Paired axial CT (left) and PSMA PET (right), [18F]PSMA-1007 tracer. PET matrix 200×200, 4.1 mm in-plane voxel size.
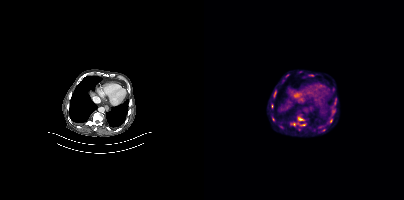
Coordinates are pixels of the whole 404×200 image, on the PET (right) panel. PSMA-avid tumor lesion bounding boxes (x0, y0)-(x1, y1): (332, 109)-(335, 114) / (298, 117)-(303, 120) / (300, 124)-(305, 125). Small PSMA-avid focus (2 to 4 PET voxels across) near (center x, center y): (294, 124).